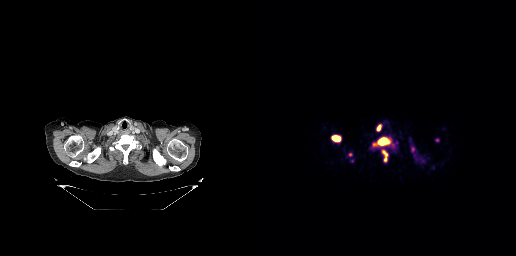
Coordinates are pixels of the whole 516×256 image, on the PET (right) panel. PSMA-avid tumor lesion bounding boxes (x1, y1, x2, y2): x1=378 y1=138 x2=388 y2=144; x1=332 y1=135 x2=340 y2=141; x1=382 y1=150 x2=387 y2=161. Small PSMA-avid foci (2 to 4 PET voxels across) near (center x, center y): (375, 144); (350, 154).
modality: PSMA PET/CT | tracer: 68Ga | view: axial | PET matrix: 256×256